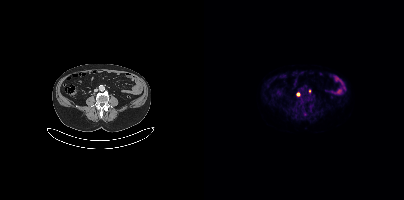
Coordinates are pixels of the whole 404×200 image, on the PET (right) panel. Small PSMA-avid foci (2 to 4 PET voxels across) near (center x, center y): (298, 94) (309, 90).